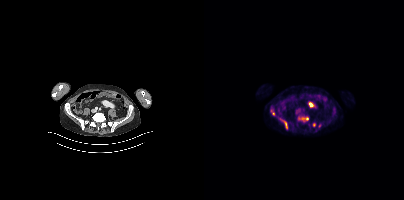
{"modality":"PSMA PET/CT","view":"axial","tracer":"18F-PSMA","image_size":[404,200],"boxes_on":"pet_panel","coord_format":"x0,y0,x1,y1","partial":true,"lesion_bboxes":[[280,119,287,129],[299,117,308,120]],"small_foci_centers":[[273,113]]}